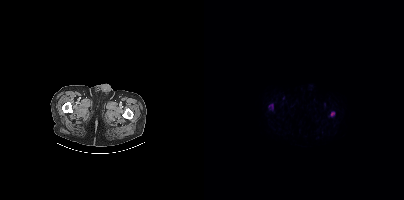
{"modality":"PSMA PET/CT","view":"axial","tracer":"18F","image_size":[404,200],"boxes_on":"pet_panel","coord_format":"x0,y0,x1,y1","lesion_bboxes":[[330,112,334,116],[269,104,273,109]]}